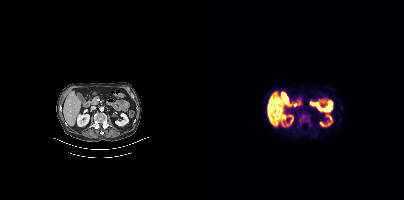
modality: PSMA PET/CT | tracer: [18F]PSMA-1007 | view: axial | PET matrix: 200×200
Coordinates are pixels of the whole 404×200 image, on the PET (right) panel. PSMA-avid tumor lesion bounding box (x0, y0)-(x1, y1): (299, 114)-(309, 123).